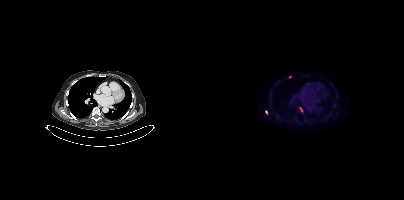
Coordinates are pixels of the whole 404×200 image, on the PET (right) panel. PSMA-avid tumor lesion bounding boxes:
| # | x0 | y0 | x1 | y1 |
|---|---|---|---|---|
| 1 | 300 | 107 | 302 | 111 |
Small PSMA-avid foci (2 to 4 PET voxels across) near (center x, center y): (266, 112); (289, 76).
Left: CT. Right: PSMA PET, same axial level, [18F]PSMA-1007 tracer. Slice position z = 188 mm.